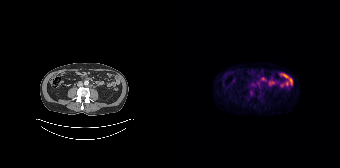
Coordinates are pixels of the whole 340×168 image, on the PET (right) panel. Small PSMA-avid focus (2 to 4 PET voxels across) near (center x, center y): (259, 95).